Two-panel axial: CT | PSMA PET, 68Ga-PSMA tracer. Slice 150 of 195. PET matrix 168×168, 4.1 mm in-plane voxel size.
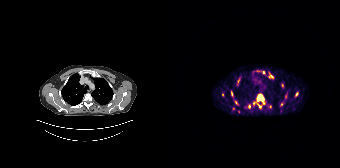
Coordinates are pixels of the whole 340×168 image, on the PET (right) panel. PSMA-avid tumor lesion bounding boxes (partial; 4 more foci not listed):
| # | x0 | y0 | x1 | y1 |
|---|---|---|---|---|
| 1 | 257 | 94 | 263 | 101 |
| 2 | 231 | 91 | 232 | 95 |
| 3 | 238 | 78 | 239 | 82 |
Small PSMA-avid foci (2 to 4 PET voxels across) near (center x, center y): (236, 102); (263, 72); (297, 94); (248, 106); (281, 104); (222, 94); (285, 96); (259, 106).